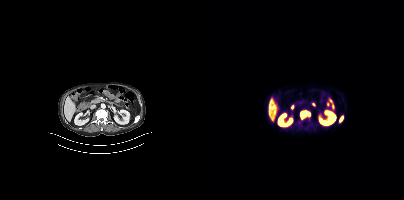
Coordinates are pixels of the whole 404×200 image, on the PET (right) panel. PSMA-avid tumor lesion bounding boxes (x0,y0,x1,y1): [300,111,310,120]; [339,116,343,122].